Left: CT. Right: PSMA PET, same axial level, [18F]PSMA-1007 tracer. Acquired on Siemens Biograph mCT Flow 20. PET matrix 200×200, 4.1 mm in-plane voxel size.
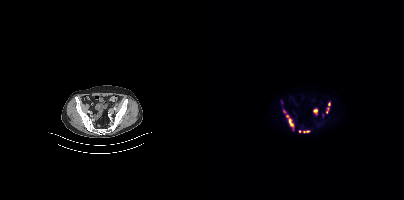
Coordinates are pixels of the whole 404×200 image, on the PET (right) panel. PSMA-avid tumor lesion bounding boxes (partial; 2 more foci not listed):
| # | x0 | y0 | x1 | y1 |
|---|---|---|---|---|
| 1 | 283 | 108 | 293 | 130 |
| 2 | 303 | 130 | 309 | 132 |
Small PSMA-avid foci (2 to 4 PET voxels across) near (center x, center y): (315, 110); (329, 104); (299, 131); (326, 111).